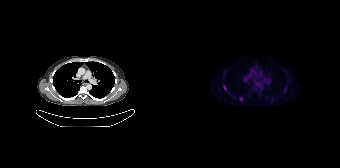
Findings: Coordinates are pixels of the whole 340×168 image, on the PET (right) panel. (showing 2 of 3 foci) PSMA-avid tumor lesion bounding boxes (x0,y0,x1,y1): [239,96,243,101] [223,85,226,90].
Technique: Left: CT. Right: PSMA PET, same axial level, [18F]PSMA-1007 tracer. slice 118 of 165.